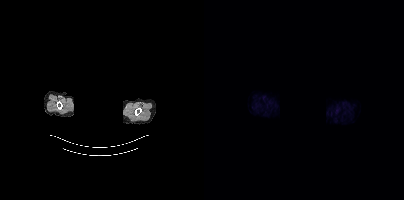
Paired axial CT (left) and PSMA PET (right), [18F]PSMA-1007 tracer. PET matrix 200×200, 4.1 mm in-plane voxel size. An anonymization step blacked out a rectangle over the head in this scan. This slice has no annotated PSMA-avid lesion.